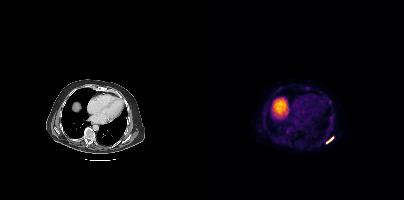
Findings: Coordinates are pixels of the whole 404×200 image, on the PET (right) panel. PSMA-avid tumor lesion bounding box (x0,y0,x1,y1): [326,137,333,143].
Technique: Two-panel axial: CT | PSMA PET, [18F]PSMA-1007 tracer. acquired on Siemens Biograph mCT Flow 20. PET matrix 200×200, 4.1 mm in-plane voxel size.